- Paired axial CT (left) and PSMA PET (right), 18F tracer
- the face region was removed for patient privacy by blanking a rectangle over the head
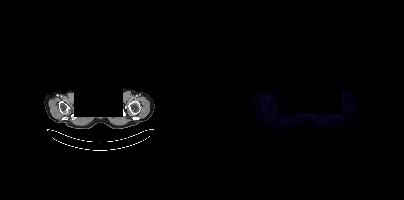
Findings: No tumor lesions annotated on this slice.